Left: CT. Right: PSMA PET, same axial level, [18F]PSMA-1007 tracer.
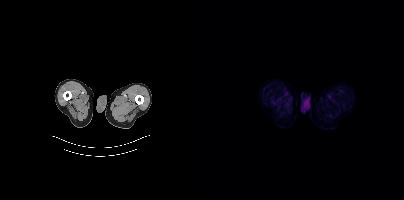
Negative for PSMA-avid disease on this slice.